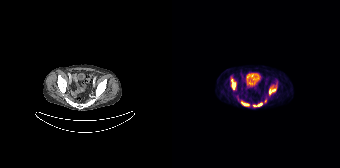
Findings: Coordinates are pixels of the whole 340×168 image, on the PET (right) panel. (showing 5 of 6 foci) PSMA-avid tumor lesion bounding boxes (x0,y0,x1,y1): [231,78,236,89]; [269,87,276,94]; [241,102,249,105]; [253,103,262,106]. Small PSMA-avid focus (2 to 4 PET voxels across) near (center x, center y): (265, 100).
Technique: Two-panel axial: CT | PSMA PET, 68Ga tracer. PET matrix 168×168, 4.1 mm in-plane voxel size.